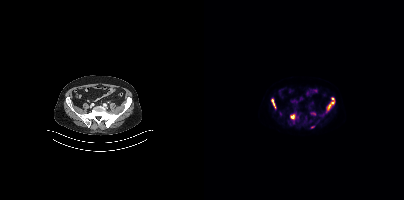
Coordinates are pixels of the whole 404×200 image, on the PET (right) panel. PSMA-avid tumor lesion bounding boxes (x0, y0)-(x1, y1): (327, 97)-(334, 110) | (290, 113)-(298, 119) | (271, 99)-(276, 109) | (311, 112)-(315, 115). Small PSMA-avid focus (2 to 4 PET voxels across) near (center x, center y): (312, 127). Left: CT. Right: PSMA PET, same axial level, 18F tracer. Acquired on Siemens Biograph mCT Flow 20. Slice 120 of 395.